- Two-panel axial: CT | PSMA PET, [18F]PSMA-1007 tracer
- slice position z = -1226 mm
- PET matrix 200×200, 4.1 mm in-plane voxel size
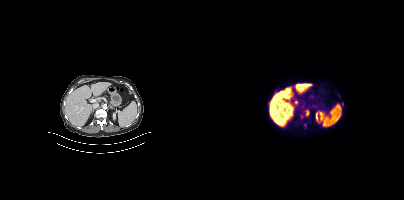
Findings: Coordinates are pixels of the whole 404×200 image, on the PET (right) panel. (showing 2 of 3 foci) PSMA-avid tumor lesion bounding box (x1, y1, x2, y2): x1=306 y1=110 x2=308 y2=115. Small PSMA-avid focus (2 to 4 PET voxels across) near (center x, center y): (342, 104).